modality: PSMA PET/CT | tracer: 18F-PSMA | view: axial
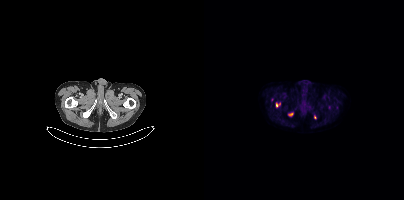
Coordinates are pixels of the whole 404×200 image, on the PET (right) panel. (showing 3 of 4 foci) PSMA-avid tumor lesion bounding boxes (x1, y1, x2, y2): x1=276 y1=102 x2=280 y2=107; x1=288 y1=112 x2=293 y2=116. Small PSMA-avid focus (2 to 4 PET voxels across) near (center x, center y): (314, 117).